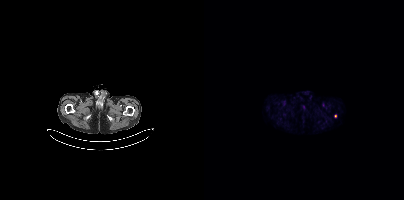
Two-panel axial: CT | PSMA PET, [18F]PSMA-1007 tracer. Acquired on Siemens Biograph mCT Flow 20. Slice 27 of 385. Coordinates are pixels of the whole 404×200 image, on the PET (right) panel. Small PSMA-avid focus (2 to 4 PET voxels across) near (center x, center y): (335, 116).